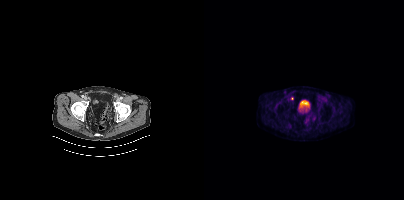
{"modality":"PSMA PET/CT","view":"axial","tracer":"[18F]PSMA-1007","image_size":[404,200],"boxes_on":"pet_panel","coord_format":"x0,y0,x1,y1","lesion_bboxes":[],"small_foci_centers":[[292,98]]}